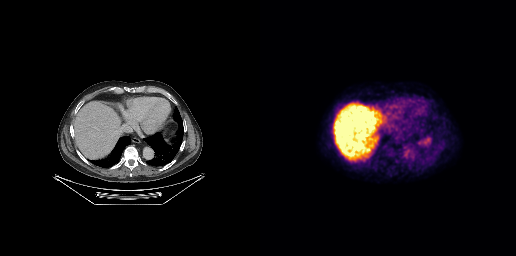
Paired axial CT (left) and PSMA PET (right), [18F]PSMA-1007 tracer. Slice 171 of 263. PET matrix 256×256, 2.7 mm in-plane voxel size. No tumor lesions annotated on this slice.